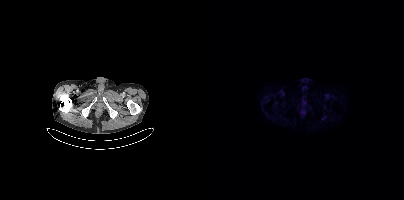
modality: PSMA PET/CT | tracer: 18F | view: axial
This slice has no annotated PSMA-avid lesion.